Left: CT. Right: PSMA PET, same axial level, 18F tracer. Slice 203 of 454.
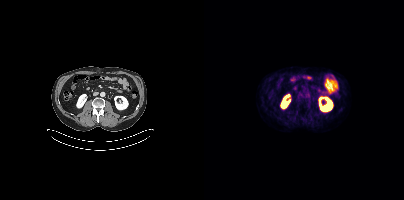
Negative for PSMA-avid disease on this slice.